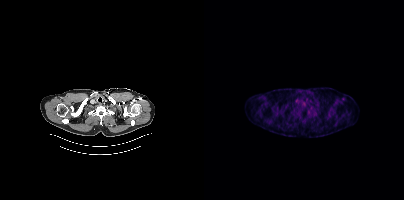
No tumor lesions annotated on this slice.
modality: PSMA PET/CT | tracer: 18F-PSMA | view: axial